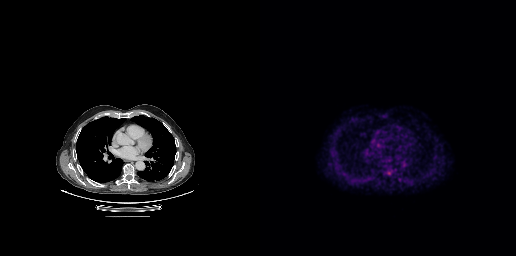
Findings: Coordinates are pixels of the whole 516×256 image, on the PET (right) panel. PSMA-avid tumor lesion bounding box (x0,y0,x1,y1): [385,169,393,176].
Technique: Paired axial CT (left) and PSMA PET (right), 18F tracer. slice position z = -243 mm. PET matrix 256×256, 2.7 mm in-plane voxel size.